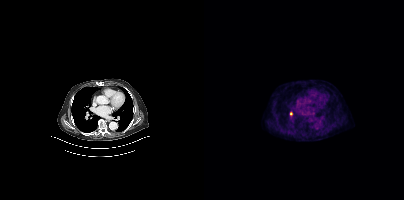
Coordinates are pixels of the whole 404×200 image, on the PET (right) panel. Small PSMA-avid focus (2 to 4 PET voxels across) near (center x, center y): (291, 113).